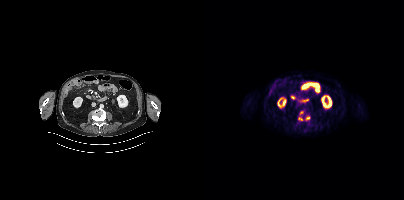
{"modality":"PSMA PET/CT","view":"axial","tracer":"18F","image_size":[404,200],"boxes_on":"pet_panel","coord_format":"x0,y0,x1,y1","partial":true,"lesion_bboxes":[],"small_foci_centers":[[308,117],[301,111]]}